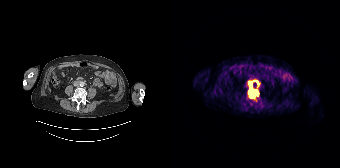
{"modality":"PSMA PET/CT","view":"axial","tracer":"68Ga-PSMA","image_size":[340,168],"boxes_on":"pet_panel","coord_format":"x0,y0,x1,y1","lesion_bboxes":[[248,81,258,97]],"small_foci_centers":[[257,84]]}